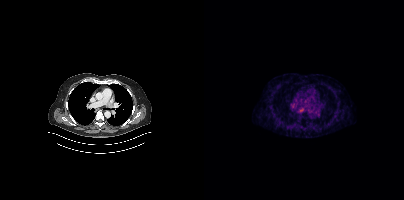
Only PSMA-avid lesion pieces thinner than 2 PET voxels on this slice (not listed).
modality: PSMA PET/CT | tracer: [68Ga]Ga-PSMA-11 | view: axial